Paired axial CT (left) and PSMA PET (right), 18F tracer. Acquired on Siemens Biograph mCT Flow 20. Slice position z = 76 mm.
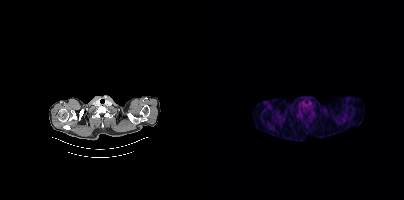
No PSMA-avid tumor lesions on this slice.